Two-panel axial: CT | PSMA PET, [18F]PSMA-1007 tracer. PET matrix 200×200, 4.1 mm in-plane voxel size.
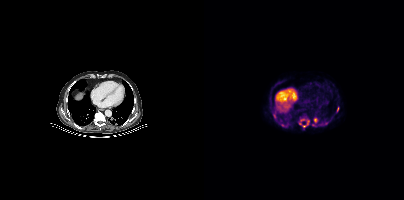
Coordinates are pixels of the whole 404×200 image, on the PET (right) panel. PSMA-avid tumor lesion bounding boxes (partial; 1 more focus not listed):
| # | x0 | y0 | x1 | y1 |
|---|---|---|---|---|
| 1 | 314 | 118 | 317 | 122 |
Small PSMA-avid foci (2 to 4 PET voxels across) near (center x, center y): (304, 126); (308, 122); (282, 125); (337, 109).